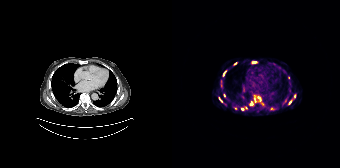
Two-panel axial: CT | PSMA PET, 68Ga tracer. Slice 108 of 165. Coordinates are pixels of the whole 340×168 image, on the PET (right) panel. (showing 10 of 14 foci) PSMA-avid tumor lesion bounding boxes (x0, y0)-(x1, y1): (219, 97)-(222, 102); (223, 71)-(225, 75). Small PSMA-avid foci (2 to 4 PET voxels across) near (center x, center y): (251, 103); (290, 101); (294, 95); (242, 109); (235, 63); (224, 95); (271, 108); (254, 62).